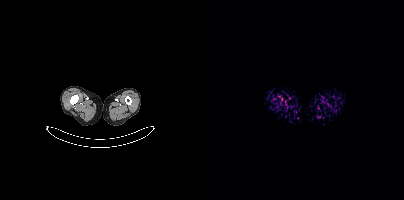
{"modality":"PSMA PET/CT","view":"axial","tracer":"18F-PSMA","image_size":[404,200],"boxes_on":"pet_panel","coord_format":"x0,y0,x1,y1","psma_avid_lesions":false}